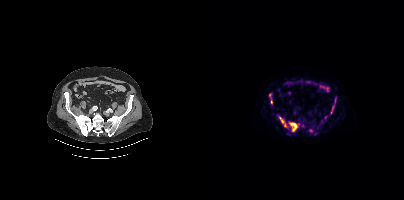
Coordinates are pixels of the whole 404×200 image, on the PET (right) panel. (showing 6 of 7 foci) PSMA-avid tumor lesion bounding boxes (x0, y0)-(x1, y1): (289, 122)-(299, 131) | (279, 117)-(286, 127) | (331, 105)-(334, 113). Small PSMA-avid foci (2 to 4 PET voxels across) near (center x, center y): (271, 101) | (311, 130) | (269, 94).